Paired axial CT (left) and PSMA PET (right), 18F tracer. Acquired on Siemens Biograph mCT Flow 20.
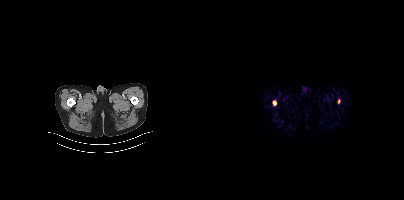
Coordinates are pixels of the whole 404×200 image, on the PET (right) panel. Small PSMA-avid foci (2 to 4 PET voxels across) near (center x, center y): (274, 102) (338, 101).